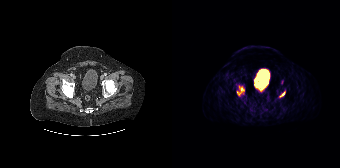
Coordinates are pixels of the whole 340×168 image, on the PET (right) panel. PSMA-avid tumor lesion bounding boxes (x0, y0)-(x1, y1): (237, 85)-(244, 95) / (280, 92)-(284, 96).